Technique: Paired axial CT (left) and PSMA PET (right), 18F-PSMA tracer.
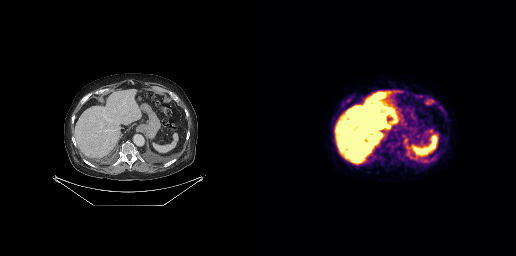
Findings: Coordinates are pixels of the whole 516×256 image, on the PET (right) panel. PSMA-avid tumor lesion bounding boxes (x0,y0,x1,y1): [431,154,438,161], [419,158,428,163], [425,99,434,104].